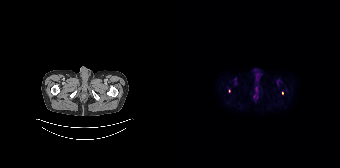
Coordinates are pixels of the whole 340×168 image, on the PET (right) panel. (showing 1 of 2 foci) Small PSMA-avid focus (2 to 4 PET voxels across) near (center x, center y): (282, 92).